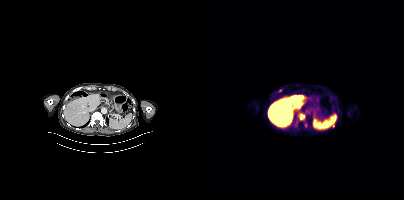
- Two-panel axial: CT | PSMA PET, 18F tracer
- acquired on Siemens Biograph mCT Flow 20
- slice 215 of 421
Findings: Coordinates are pixels of the whole 404×200 image, on the PET (right) panel. (showing 2 of 4 foci) Small PSMA-avid foci (2 to 4 PET voxels across) near (center x, center y): (303, 115) | (333, 125).